Technique: Two-panel axial: CT | PSMA PET, [18F]PSMA-1007 tracer. acquired on GE Discovery 690. slice 100 of 263. PET matrix 256×256, 2.7 mm in-plane voxel size.
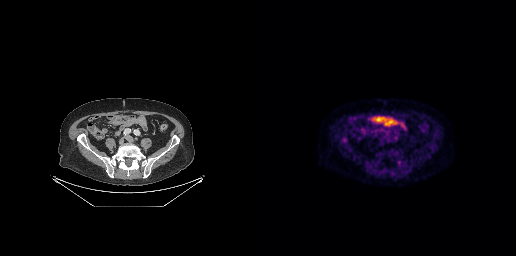
Findings: Coordinates are pixels of the whole 516×256 image, on the PET (right) panel. Small PSMA-avid focus (2 to 4 PET voxels across) near (center x, center y): (344, 138).